Technique: Left: CT. Right: PSMA PET, same axial level, [18F]PSMA-1007 tracer. PET matrix 200×200, 4.1 mm in-plane voxel size.
Note: An anonymization step blacked out a rectangle over the head in this scan.
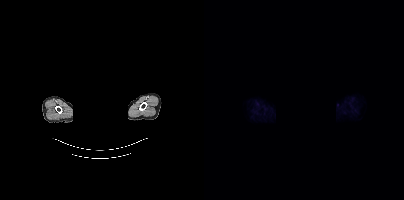
Findings: No tumor lesions annotated on this slice.